modality: PSMA PET/CT | tracer: 18F | view: axial
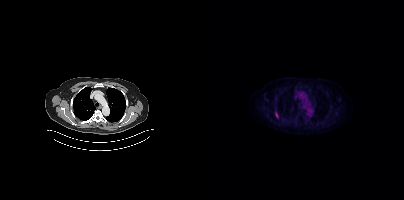
Coordinates are pixels of the whole 404×200 image, on the PET (right) panel. Small PSMA-avid focus (2 to 4 PET voxels across) near (center x, center y): (276, 114).